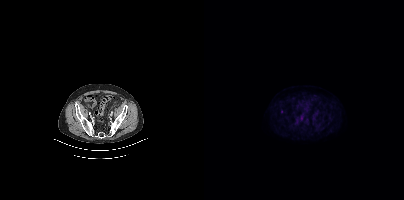
{"modality":"PSMA PET/CT","view":"axial","tracer":"[18F]PSMA-1007","image_size":[404,200],"boxes_on":"pet_panel","coord_format":"x0,y0,x1,y1","lesion_bboxes":[],"small_foci_centers":[[281,111]]}